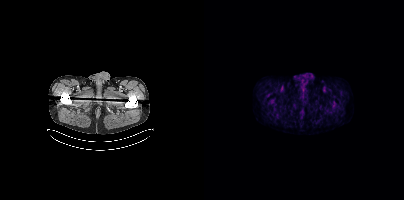
Two-panel axial: CT | PSMA PET, 18F-PSMA tracer. Slice position z = 1064 mm. No tumor lesions annotated on this slice.